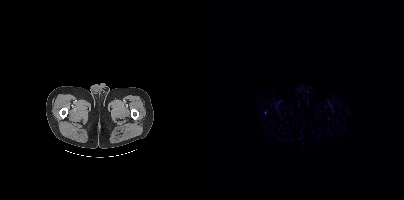
Technique: Paired axial CT (left) and PSMA PET (right), 18F-PSMA tracer. slice 9 of 417. PET matrix 200×200, 4.1 mm in-plane voxel size.
Findings: Only PSMA-avid lesion pieces thinner than 2 PET voxels on this slice (not listed).